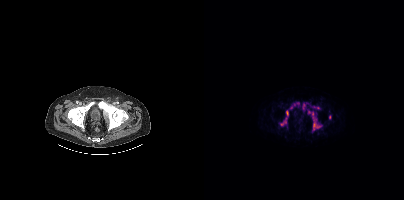
Findings: Coordinates are pixels of the whole 404×200 image, on the PET (right) panel. PSMA-avid tumor lesion bounding boxes (x1, y1, x2, y2): x1=280 y1=103 x2=296 y2=125 | x1=313 y1=122 x2=321 y2=128 | x1=302 y1=102 x2=307 y2=110 | x1=308 y1=110 x2=313 y2=115 | x1=314 y1=106 x2=319 y2=109. Small PSMA-avid foci (2 to 4 PET voxels across) near (center x, center y): (329, 116) | (312, 118).
Technique: Two-panel axial: CT | PSMA PET, [18F]PSMA-1007 tracer. slice position z = -998 mm.